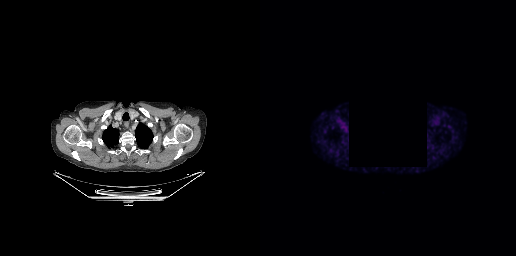
No tumor lesions annotated on this slice. Paired axial CT (left) and PSMA PET (right), [18F]PSMA-1007 tracer. Slice position z = -136 mm. PET matrix 256×256, 2.7 mm in-plane voxel size. Privacy masking, with the pixels inside a rectangle set to black.